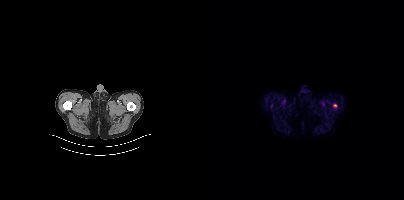
Coordinates are pixels of the whole 404×200 image, on the PET (right) panel. Small PSMA-avid focus (2 to 4 PET voxels across) near (center x, center y): (335, 105).